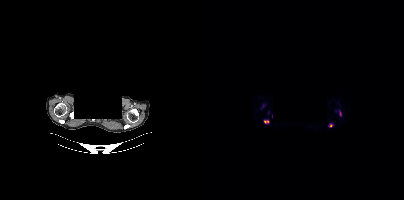
Coordinates are pixels of the whole 404×200 image, on the PET (right) panel. (showing 3 of 4 foci) PSMA-avid tumor lesion bounding boxes (x0,y0,x1,y1): [263,120,269,123] [339,110,341,115]. Small PSMA-avid focus (2 to 4 PET voxels across) near (center x, center y): (330, 125).
redaction: head region blanked (face removed) | modality: PSMA PET/CT | tracer: 18F-PSMA | view: axial